Two-panel axial: CT | PSMA PET, 18F-PSMA tracer.
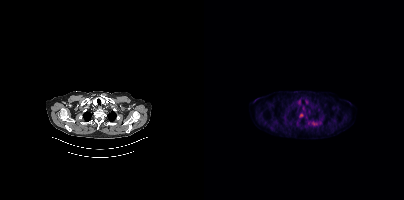
Coordinates are pixels of the whole 404×200 image, on the PET (right) panel. PSMA-avid tumor lesion bounding boxes (x0,y0,x1,y1): [313,121,318,126], [299,113,303,117].